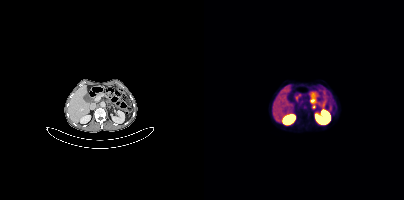
{"image_size":[404,200],"boxes_on":"pet_panel","coord_format":"x0,y0,x1,y1","partial":true,"lesion_bboxes":[],"small_foci_centers":[[311,100]],"modality":"PSMA PET/CT","view":"axial","tracer":"[68Ga]Ga-PSMA-11"}